Paired axial CT (left) and PSMA PET (right), [18F]PSMA-1007 tracer. Slice 120 of 263.
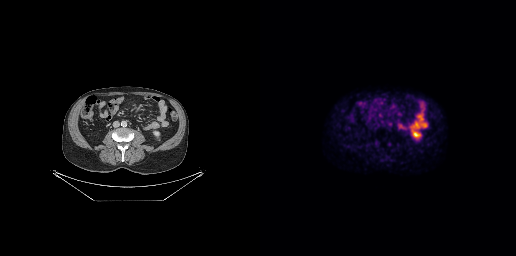
This slice has no annotated PSMA-avid lesion.